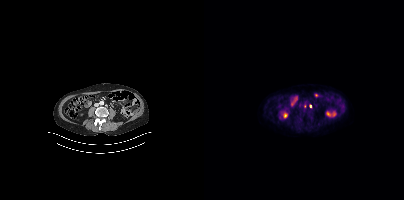
Technique: Left: CT. Right: PSMA PET, same axial level, 18F-PSMA tracer. acquired on Siemens Biograph mCT Flow 20.
Findings: Coordinates are pixels of the whole 404×200 image, on the PET (right) panel. Small PSMA-avid foci (2 to 4 PET voxels across) near (center x, center y): (304, 106), (310, 105).